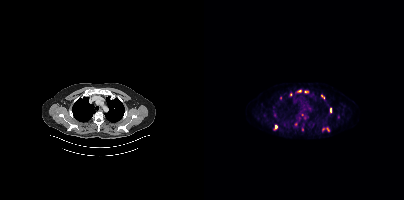
Coordinates are pixels of the whole 404×200 image, on the PET (right) panel. (showing 6 of 9 foci) PSMA-avid tumor lesion bounding box (x0, y0)-(x1, y1): (330, 108)-(331, 112). Small PSMA-avid foci (2 to 4 PET voxels across) near (center x, center y): (276, 126); (322, 96); (299, 90); (305, 91); (323, 128).